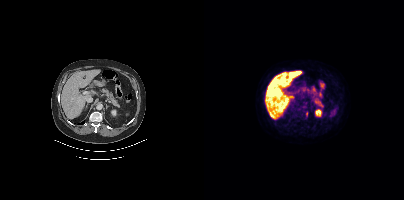
{"modality":"PSMA PET/CT","view":"axial","tracer":"18F","image_size":[404,200],"boxes_on":"pet_panel","coord_format":"x0,y0,x1,y1","lesion_bboxes":[[306,111,307,115]],"small_foci_centers":[[298,109]]}